- Left: CT. Right: PSMA PET, same axial level, [18F]PSMA-1007 tracer
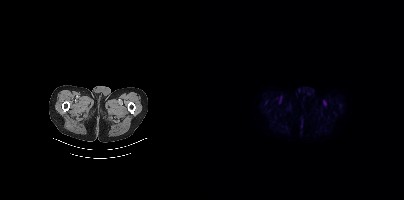
Findings: No PSMA-avid tumor lesions on this slice.